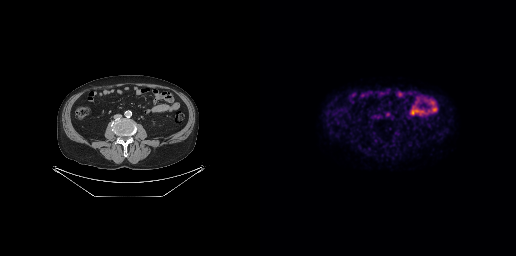
Left: CT. Right: PSMA PET, same axial level, 18F tracer. PET matrix 256×256, 2.7 mm in-plane voxel size. Negative for PSMA-avid disease on this slice.